modality: PSMA PET/CT | tracer: 18F | view: axial | PET matrix: 200×200
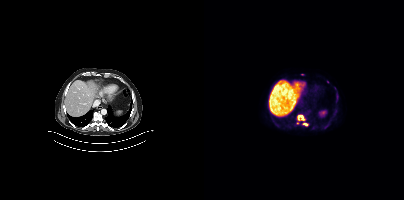
Coordinates are pixels of the whole 404×200 image, on the PET (right) panel. (showing 3 of 4 foci) PSMA-avid tumor lesion bounding boxes (x0,y0,x1,y1): [297,114,305,120], [302,123,308,126]. Small PSMA-avid focus (2 to 4 PET voxels across) near (center x, center y): (302, 74).